A rectangular block over the head has been blanked out for de-identification. Two-panel axial: CT | PSMA PET, 18F-PSMA tracer. Acquired on Siemens Biograph mCT Flow 20.
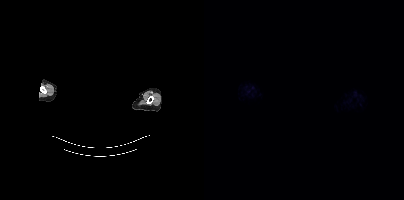
This slice has no annotated PSMA-avid lesion.